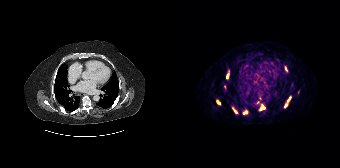
Technique: Left: CT. Right: PSMA PET, same axial level, [68Ga]Ga-PSMA-11 tracer.
Findings: Coordinates are pixels of the whole 340×168 image, on the PET (right) panel. (showing 9 of 10 foci) PSMA-avid tumor lesion bounding boxes (x0,y0,x1,y1): [284,96,291,108] [259,104,265,110] [217,100,220,104] [233,108,237,113] [285,67,287,71] [227,74,228,78]. Small PSMA-avid foci (2 to 4 PET voxels across) near (center x, center y): (225, 86) (244, 112) (257, 102).